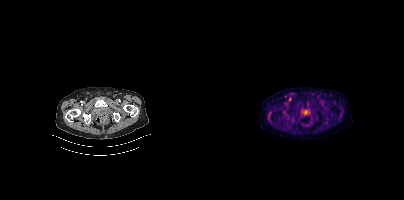
Coordinates are pixels of the whole 404×200 image, on the PET (right) panel. Small PSMA-avid focus (2 to 4 PET voxels across) near (center x, center y): (289, 99).
modality: PSMA PET/CT | tracer: 18F | view: axial | PET matrix: 200×200